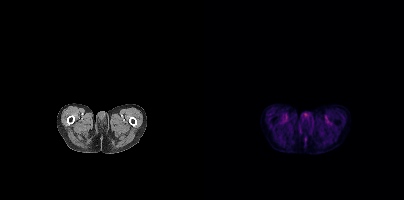
{"modality":"PSMA PET/CT","view":"axial","tracer":"[18F]PSMA-1007","image_size":[404,200],"boxes_on":"pet_panel","coord_format":"x0,y0,x1,y1","psma_avid_lesions":false}